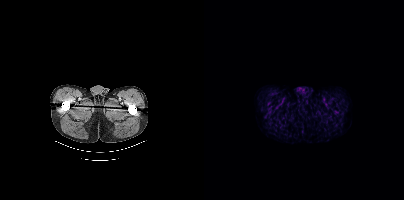
Technique: Left: CT. Right: PSMA PET, same axial level, 18F tracer. slice position z = -1579 mm. PET matrix 200×200, 4.1 mm in-plane voxel size.
Findings: This slice has no annotated PSMA-avid lesion.